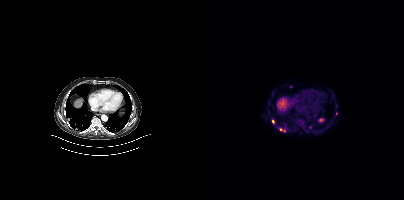
modality: PSMA PET/CT | tracer: 18F | view: axial | PET matrix: 200×200
Coordinates are pixels of the whole 404×200 image, on the PET (right) panel. (showing 2 of 3 foci) PSMA-avid tumor lesion bounding box (x0,y0,x1,y1): [279,128,285,132]. Small PSMA-avid focus (2 to 4 PET voxels across) near (center x, center y): (273, 121).